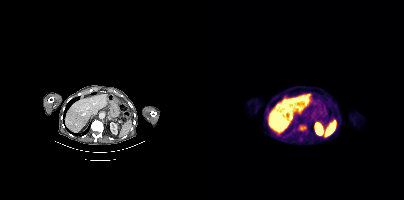
Left: CT. Right: PSMA PET, same axial level, 18F tracer. Acquired on Siemens Biograph mCT Flow 20. PET matrix 200×200, 4.1 mm in-plane voxel size.
Coordinates are pixels of the whole 404×200 image, on the PET (right) panel. PSMA-avid tumor lesion bounding boxes:
| # | x0 | y0 | x1 | y1 |
|---|---|---|---|---|
| 1 | 298 | 125 | 306 | 131 |
Small PSMA-avid foci (2 to 4 PET voxels across) near (center x, center y): (300, 138); (306, 134).